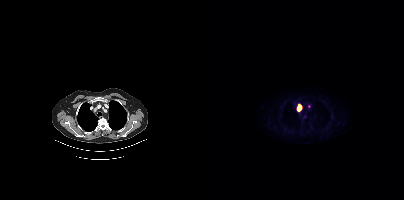
Only PSMA-avid lesion pieces thinner than 2 PET voxels on this slice (not listed).
modality: PSMA PET/CT | tracer: 18F-PSMA | view: axial